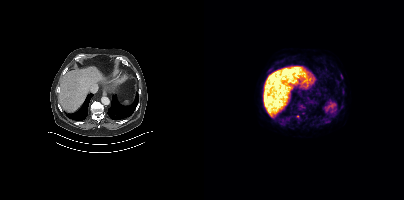
Coordinates are pixels of the whole 404×200 image, on the PET (right) panel. Small PSMA-avid foci (2 to 4 PET voxels across) near (center x, center y): (297, 116); (301, 106).
modality: PSMA PET/CT | tracer: [18F]PSMA-1007 | view: axial